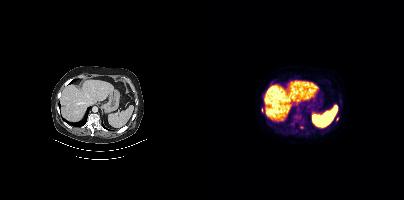
- Paired axial CT (left) and PSMA PET (right), 18F tracer
- slice 259 of 462
Findings: Coordinates are pixels of the whole 404×200 image, on the PET (right) panel. (showing 1 of 3 foci) Small PSMA-avid focus (2 to 4 PET voxels across) near (center x, center y): (337, 119).